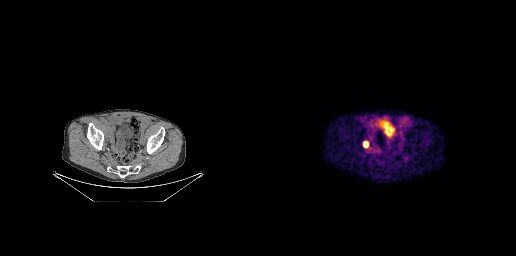
Findings: Coordinates are pixels of the whole 516×256 image, on the PET (right) panel. PSMA-avid tumor lesion bounding box (x1, y1, x2, y2): x1=364 y1=142 x2=368 y2=146.
- Paired axial CT (left) and PSMA PET (right), 68Ga-PSMA tracer